modality: PSMA PET/CT | tracer: 68Ga | view: axial | PET matrix: 168×168
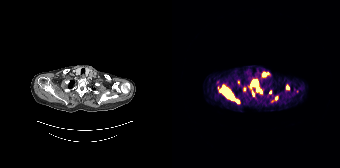
Coordinates are pixels of the whole 340×168 image, on the PET (right) panel. (showing 7 of 10 foci) PSMA-avid tumor lesion bounding boxes (x0, y0)-(x1, y1): (221, 86)-(239, 103) | (251, 80)-(259, 91) | (262, 72)-(266, 76) | (275, 96)-(277, 100). Small PSMA-avid foci (2 to 4 PET voxels across) near (center x, center y): (288, 87) | (253, 94) | (261, 91).